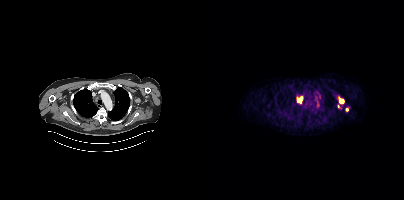
Coordinates are pixels of the whole 404×200 image, on the PET (right) panel. (showing 5 of 6 foci) PSMA-avid tumor lesion bounding boxes (x0, y0)-(x1, y1): (297, 97)-(302, 102) / (339, 99)-(343, 103). Small PSMA-avid foci (2 to 4 PET voxels across) near (center x, center y): (316, 98) / (338, 106) / (346, 109). Left: CT. Right: PSMA PET, same axial level, 68Ga-PSMA tracer. Slice 339 of 429.